Technique: Paired axial CT (left) and PSMA PET (right), [18F]PSMA-1007 tracer. acquired on Siemens Biograph mCT Flow 20. slice position z = -298 mm. PET matrix 200×200, 4.1 mm in-plane voxel size.
Note: The face region was removed for patient privacy by blanking a rectangle over the head.
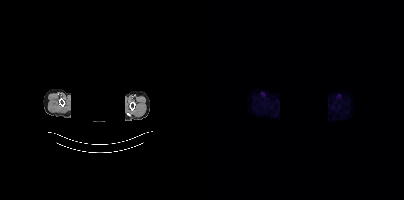
Findings: Negative for PSMA-avid disease on this slice.